Technique: Paired axial CT (left) and PSMA PET (right), [18F]PSMA-1007 tracer. acquired on Siemens Biograph mCT Flow 20. slice position z = -460 mm.
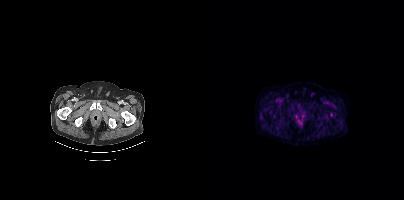
Findings: No PSMA-avid tumor lesions on this slice.